Technique: Two-panel axial: CT | PSMA PET, 68Ga tracer. slice position z = -929 mm.
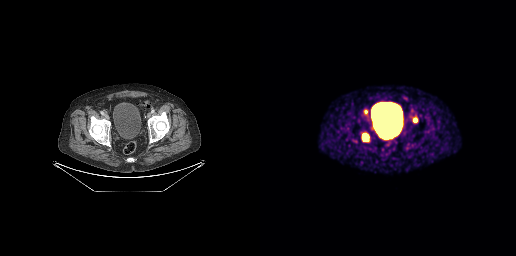
Findings: Coordinates are pixels of the whole 516×256 image, on the PET (right) panel. PSMA-avid tumor lesion bounding boxes (x0,y0,x1,y1): [362,133,368,141], [364,109,367,114], [413,118,417,122].